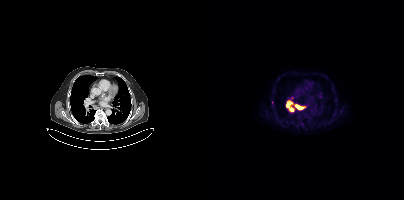
Coordinates are pixels of the whole 404×200 image, on the PET (right) panel. PSMA-avid tumor lesion bounding box (x1, y1, x2, y2): x1=295 y1=105 x2=303 y2=109.